Technique: Two-panel axial: CT | PSMA PET, 18F-PSMA tracer.
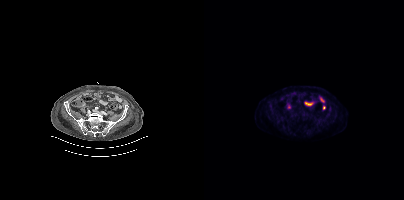
Findings: This slice has no annotated PSMA-avid lesion.